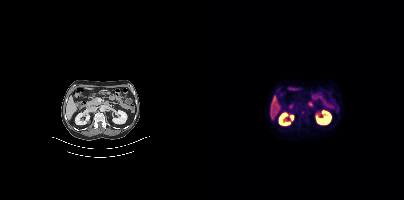
{"modality":"PSMA PET/CT","view":"axial","tracer":"18F-PSMA","image_size":[404,200],"boxes_on":"pet_panel","coord_format":"x0,y0,x1,y1","partial":true,"lesion_bboxes":[]}